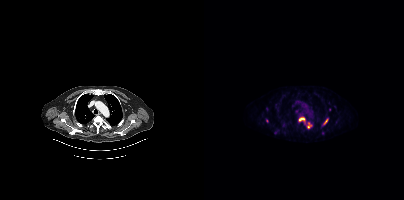
{"modality":"PSMA PET/CT","view":"axial","tracer":"[18F]PSMA-1007","image_size":[404,200],"boxes_on":"pet_panel","coord_format":"x0,y0,x1,y1","lesion_bboxes":[[307,122,312,127],[299,117,305,123],[324,119,328,124]],"small_foci_centers":[[267,120],[296,110],[329,109],[322,132],[334,106],[275,132]]}